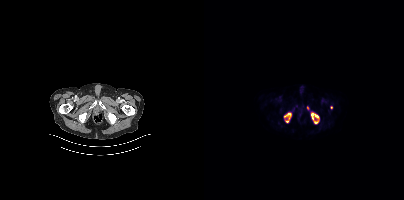
{"image_size":[404,200],"boxes_on":"pet_panel","coord_format":"x0,y0,x1,y1","lesion_bboxes":[[311,113,318,123],[284,113,291,122]],"small_foci_centers":[[331,107],[307,107]],"modality":"PSMA PET/CT","view":"axial","tracer":"18F"}